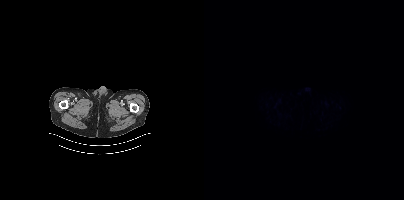
Negative for PSMA-avid disease on this slice.